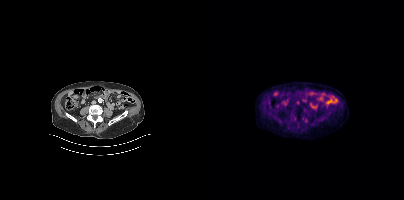
This slice has no annotated PSMA-avid lesion.